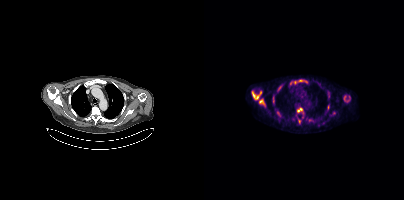
Findings: Coordinates are pixels of the whole 404×200 image, on the PET (right) panel. (showing 9 of 13 foci) PSMA-avid tumor lesion bounding boxes (x1, y1, x2, y2): x1=252 y1=91 x2=261 y2=99 | x1=297 y1=107 x2=302 y2=112 | x1=296 y1=79 x2=306 y2=83 | x1=259 y1=99 x2=264 y2=104 | x1=278 y1=84 x2=282 y2=88 | x1=273 y1=96 x2=274 y2=100 | x1=328 y1=105 x2=329 y2=109 | x1=344 y1=96 x2=345 y2=100. Small PSMA-avid focus (2 to 4 PET voxels across) near (center x, center y): (299, 121).
Technique: Paired axial CT (left) and PSMA PET (right), 18F tracer. PET matrix 200×200, 4.1 mm in-plane voxel size.